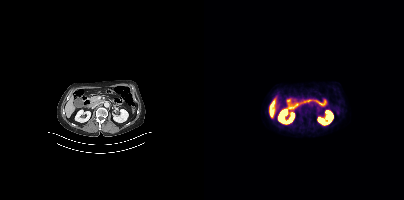
Findings: This slice has no annotated PSMA-avid lesion.
Technique: Paired axial CT (left) and PSMA PET (right), 18F-PSMA tracer. PET matrix 200×200, 4.1 mm in-plane voxel size.